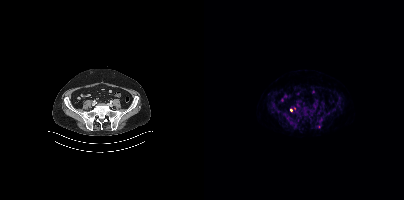
- Left: CT. Right: PSMA PET, same axial level, 18F-PSMA tracer
Findings: Coordinates are pixels of the whole 404×200 image, on the PET (right) panel. Small PSMA-avid focus (2 to 4 PET voxels across) near (center x, center y): (291, 110).